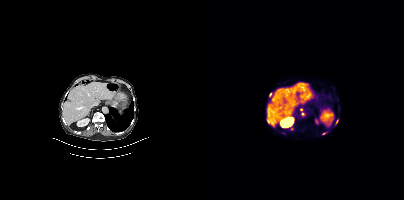
Left: CT. Right: PSMA PET, same axial level, [68Ga]Ga-PSMA-11 tracer. Acquired on Siemens Biograph mCT Flow 20. Slice 208 of 409. PET matrix 200×200, 4.1 mm in-plane voxel size.
Coordinates are pixels of the whole 404×200 image, on the PET (right) panel. PSMA-avid tumor lesion bounding boxes (partial; 2 more foci not listed):
| # | x0 | y0 | x1 | y1 |
|---|---|---|---|---|
| 1 | 322 | 132 | 326 | 134 |
Small PSMA-avid foci (2 to 4 PET voxels across) near (center x, center y): (268, 121); (292, 128); (301, 109); (302, 114); (337, 121).